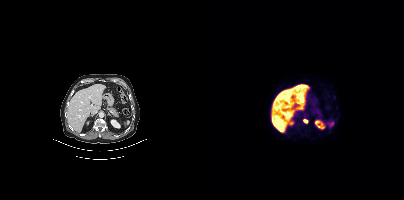
Left: CT. Right: PSMA PET, same axial level, [18F]PSMA-1007 tracer. PET matrix 200×200, 4.1 mm in-plane voxel size. Coordinates are pixels of the whole 404×200 image, on the PET (right) panel. Small PSMA-avid focus (2 to 4 PET voxels across) near (center x, center y): (305, 120).